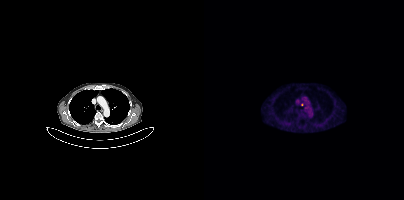
modality: PSMA PET/CT | tracer: [18F]PSMA-1007 | view: axial
Coordinates are pixels of the whole 404×200 image, on the PET (right) panel. Small PSMA-avid focus (2 to 4 PET voxels across) near (center x, center y): (302, 104).